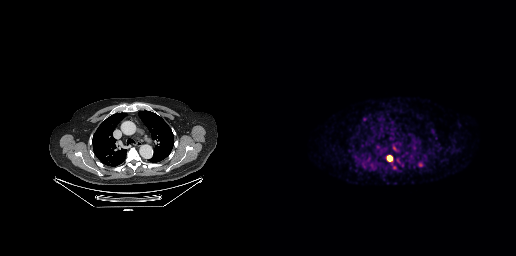
Left: CT. Right: PSMA PET, same axial level, 68Ga-PSMA tracer. Acquired on GE Discovery 690. Slice position z = -399 mm. Coordinates are pixels of the whole 516×256 image, on the PET (right) panel. PSMA-avid tumor lesion bounding box (x0, y0)-(x1, y1): (387, 155)-(392, 161). Small PSMA-avid focus (2 to 4 PET voxels across) near (center x, center y): (394, 167).